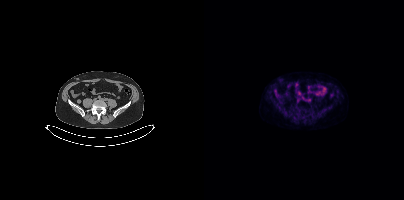
{"modality":"PSMA PET/CT","view":"axial","tracer":"18F-PSMA","image_size":[404,200],"boxes_on":"pet_panel","coord_format":"x0,y0,x1,y1","psma_avid_lesions":false}